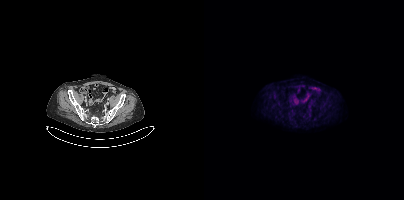
Technique: Left: CT. Right: PSMA PET, same axial level, 18F-PSMA tracer. acquired on Siemens Biograph mCT Flow 20. PET matrix 200×200, 4.1 mm in-plane voxel size.
Findings: Negative for PSMA-avid disease on this slice.